Paired axial CT (left) and PSMA PET (right), 18F-PSMA tracer. Slice position z = -878 mm.
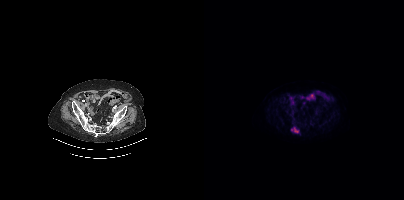
Coordinates are pixels of the whole 404×200 image, on the PET (right) panel. PSMA-avid tumor lesion bounding box (x1, y1, x2, y2): x1=291 y1=127 x2=298 y2=133.